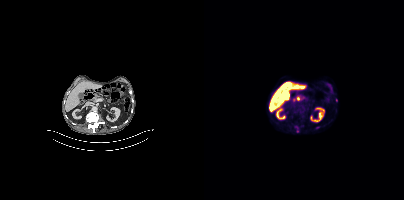
Findings: Coordinates are pixels of the whole 404×200 image, on the PET (right) panel. (showing 2 of 3 foci) Small PSMA-avid foci (2 to 4 PET voxels across) near (center x, center y): (317, 127), (336, 99).
- Left: CT. Right: PSMA PET, same axial level, 18F tracer
- acquired on Siemens Biograph mCT Flow 20
- slice position z = 202 mm
- PET matrix 200×200, 4.1 mm in-plane voxel size